Left: CT. Right: PSMA PET, same axial level, 18F tracer. PET matrix 200×200, 4.1 mm in-plane voxel size.
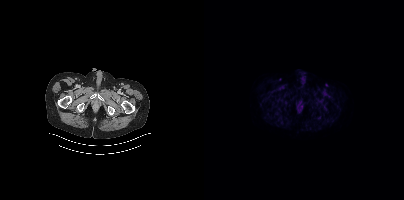
No PSMA-avid tumor lesions on this slice.